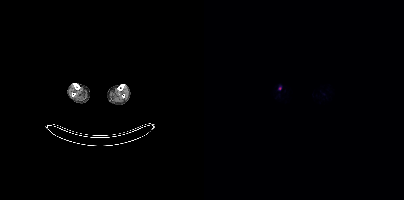
- Two-panel axial: CT | PSMA PET, 18F tracer
Findings: Coordinates are pixels of the whole 404×200 image, on the PET (right) panel. Small PSMA-avid focus (2 to 4 PET voxels across) near (center x, center y): (280, 88).